Technique: Paired axial CT (left) and PSMA PET (right), [18F]PSMA-1007 tracer. PET matrix 256×256, 2.7 mm in-plane voxel size.
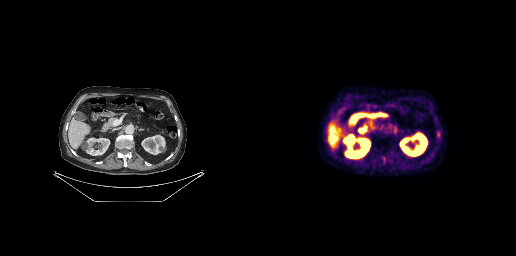
Findings: Negative for PSMA-avid disease on this slice.